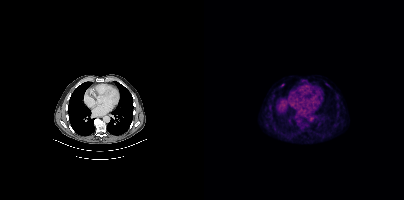
Coordinates are pixels of the whole 404×200 image, on the PET (right) panel. Small PSMA-avid focus (2 to 4 PET voxels across) near (center x, center y): (282, 84).